Two-panel axial: CT | PSMA PET, 18F-PSMA tracer. PET matrix 200×200, 4.1 mm in-plane voxel size.
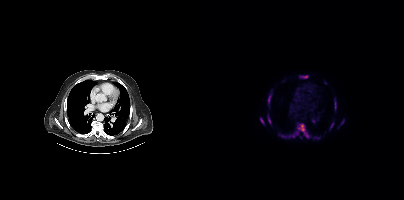
Coordinates are pixels of the whole 404×200 image, on the PET (right) panel. (showing 9 of 12 foci) PSMA-avid tumor lesion bounding boxes (x0, y0)-(x1, y1): (278, 123)-(309, 138); (267, 93)-(271, 104); (334, 98)-(336, 110); (300, 75)-(308, 78); (330, 122)-(333, 129); (341, 119)-(344, 124). Small PSMA-avid foci (2 to 4 PET voxels across) near (center x, center y): (317, 137); (325, 82); (267, 115).